- Two-panel axial: CT | PSMA PET, 68Ga-PSMA tracer
- acquired on Siemens Biograph 64-4R TruePoint
- slice position z = -1764 mm
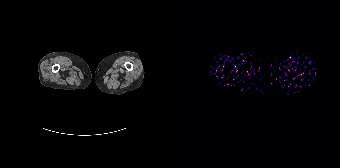
Findings: No PSMA-avid tumor lesions on this slice.